Technique: Left: CT. Right: PSMA PET, same axial level, [18F]PSMA-1007 tracer. slice 215 of 395.
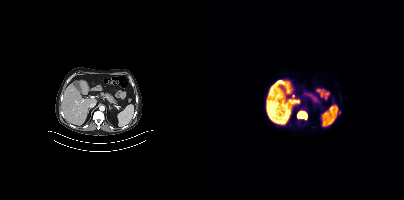
Findings: Coordinates are pixels of the whole 404×200 image, on the PET (right) panel. PSMA-avid tumor lesion bounding box (x0,y0,x1,y1): [297,110,307,119]. Small PSMA-avid focus (2 to 4 PET voxels across) near (center x, center y): (339, 112).